Paired axial CT (left) and PSMA PET (right), 68Ga tracer. PET matrix 200×200, 4.1 mm in-plane voxel size.
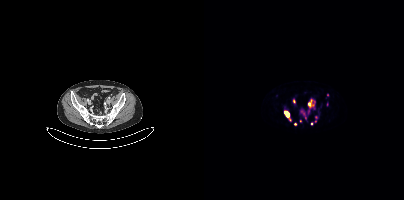
Coordinates are pixels of the whole 404×200 image, on the PET (right) panel. PSMA-avid tumor lesion bounding boxes (partial; 2 more foci not listed):
| # | x0 | y0 | x1 | y1 |
|---|---|---|---|---|
| 1 | 307 | 100 | 314 | 113 |
| 2 | 284 | 111 | 291 | 121 |
| 3 | 302 | 112 | 306 | 119 |
Small PSMA-avid foci (2 to 4 PET voxels across) near (center x, center y): (294, 101); (316, 117); (327, 104); (315, 120); (295, 123); (311, 123).